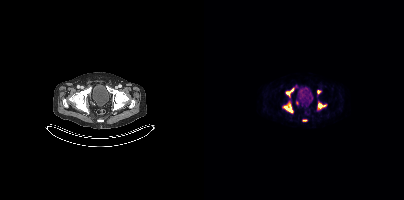
- Paired axial CT (left) and PSMA PET (right), 18F tracer
- slice 515 of 963
- PET matrix 200×200, 4.1 mm in-plane voxel size
Findings: Coordinates are pixels of the whole 404×200 image, on the PET (right) panel. (showing 5 of 6 foci) PSMA-avid tumor lesion bounding boxes (x1, y1, x2, y2): x1=283 y1=102 x2=292 y2=112 / x1=286 y1=88 x2=294 y2=95 / x1=318 y1=103 x2=325 y2=108. Small PSMA-avid foci (2 to 4 PET voxels across) near (center x, center y): (297, 102) / (319, 91).